de-identification: head region blanked (face removed) | modality: PSMA PET/CT | tracer: [18F]PSMA-1007 | view: axial
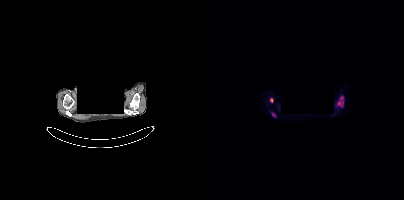
Coordinates are pixels of the whole 404×200 image, on the PET (right) panel. PSMA-avid tumor lesion bounding boxes (x0,y0,x1,y1): [336,96,343,106]; [270,98,273,102]. Small PSMA-avid focus (2 to 4 PET voxels across) near (center x, center y): (273, 114).